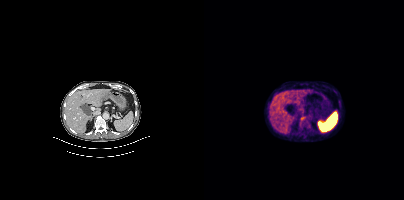
Paired axial CT (left) and PSMA PET (right), 18F-PSMA tracer. Acquired on Siemens Biograph mCT Flow 20. Slice position z = -192 mm. PET matrix 200×200, 4.1 mm in-plane voxel size.
Coordinates are pixels of the whole 404×200 image, on the PET (right) panel. PSMA-avid tumor lesion bounding boxes:
| # | x0 | y0 | x1 | y1 |
|---|---|---|---|---|
| 1 | 299 | 116 | 310 | 126 |